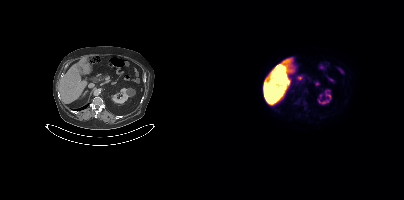
Paired axial CT (left) and PSMA PET (right), 18F-PSMA tracer. PET matrix 200×200, 4.1 mm in-plane voxel size. This slice has no annotated PSMA-avid lesion.